modality: PSMA PET/CT | tracer: 18F-PSMA | view: axial
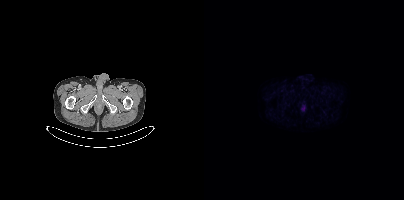
No tumor lesions annotated on this slice.